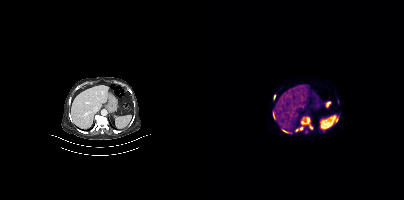
Technique: Paired axial CT (left) and PSMA PET (right), 68Ga-PSMA tracer. slice position z = 710 mm.
Findings: Coordinates are pixels of the whole 404×200 image, on the PET (right) panel. PSMA-avid tumor lesion bounding boxes (x0,y0,x1,y1): [301,117,310,124] [295,126,303,131] [309,125,312,129] [282,129,287,133]. Small PSMA-avid foci (2 to 4 PET voxels across) near (center x, center y): (274, 112) (274, 96) (274, 117) (306, 131).